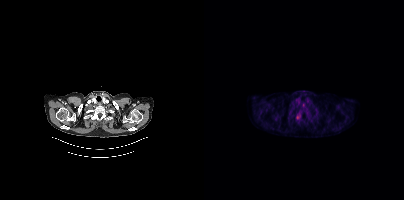
Coordinates are pixels of the whole 404×200 image, on the PET (right) panel. PSMA-avid tumor lesion bounding box (x1, y1, x2, y2): x1=296 y1=115 x2=300 y2=119.